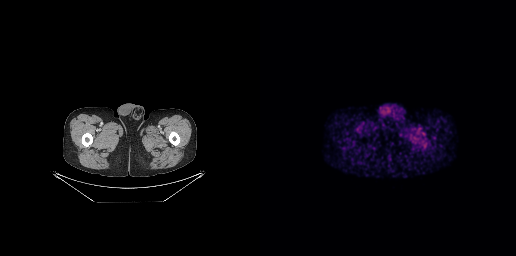
{"modality":"PSMA PET/CT","view":"axial","tracer":"68Ga","image_size":[516,256],"boxes_on":"pet_panel","coord_format":"x0,y0,x1,y1","psma_avid_lesions":false}